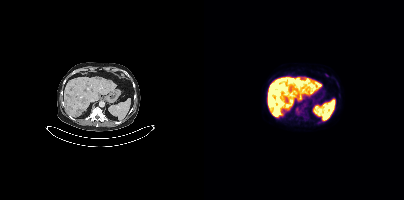
Technique: Paired axial CT (left) and PSMA PET (right), [18F]PSMA-1007 tracer.
Findings: Coordinates are pixels of the whole 404×200 image, on the PET (right) panel. (showing 3 of 4 foci) PSMA-avid tumor lesion bounding boxes (x0,y0,x1,y1): [271,107,279,115], [295,107,301,112], [270,98,274,103].